Paired axial CT (left) and PSMA PET (right), 18F tracer. PET matrix 200×200, 4.1 mm in-plane voxel size.
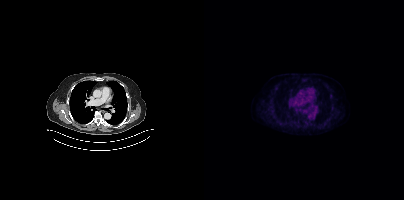
This slice has no annotated PSMA-avid lesion.